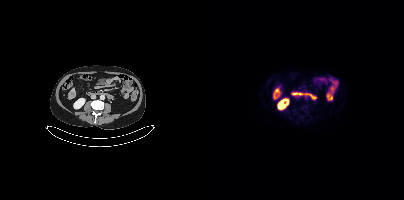
No tumor lesions annotated on this slice.